Two-panel axial: CT | PSMA PET, 18F-PSMA tracer. Acquired on Siemens Biograph mCT Flow 20. Slice position z = -777 mm. PET matrix 200×200, 4.1 mm in-plane voxel size. De-identified by setting a box covering the face to black before release.
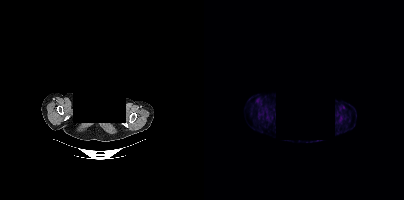
No PSMA-avid tumor lesions on this slice.